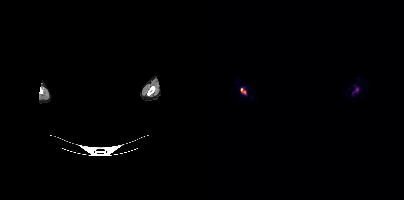
Findings: Coordinates are pixels of the whole 404×200 image, on the PET (right) panel. PSMA-avid tumor lesion bounding boxes (x0,y0,x1,y1): [241,88,246,94] [352,88,358,93].
Technique: Left: CT. Right: PSMA PET, same axial level, 68Ga tracer. PET matrix 200×200, 4.1 mm in-plane voxel size.
Note: An anonymization step blacked out a rectangle over the head in this scan.